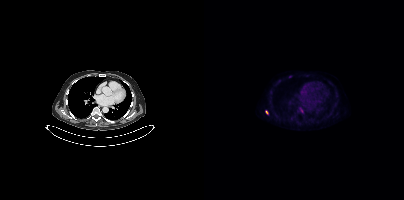
{"modality":"PSMA PET/CT","view":"axial","tracer":"18F","image_size":[404,200],"boxes_on":"pet_panel","coord_format":"x0,y0,x1,y1","lesion_bboxes":[],"small_foci_centers":[[267,112],[301,110]]}